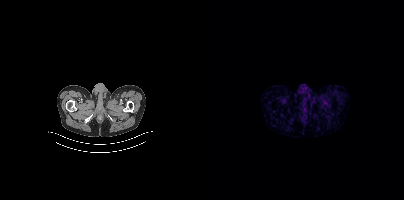
Findings: No tumor lesions annotated on this slice.
- Paired axial CT (left) and PSMA PET (right), 68Ga-PSMA tracer
- acquired on Siemens Biograph mCT Flow 20
- slice position z = -1486 mm